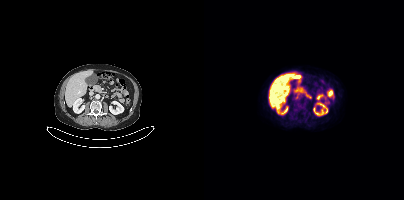
No tumor lesions annotated on this slice. Paired axial CT (left) and PSMA PET (right), 18F-PSMA tracer. Slice position z = -699 mm.